Technique: Left: CT. Right: PSMA PET, same axial level, [18F]PSMA-1007 tracer. slice position z = 80 mm. PET matrix 200×200, 4.1 mm in-plane voxel size.
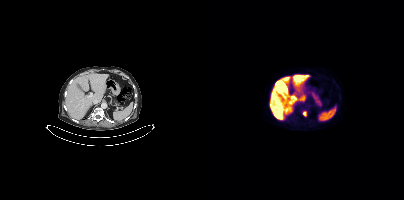
Findings: Coordinates are pixels of the whole 404×200 image, on the PET (right) panel. PSMA-avid tumor lesion bounding box (x0, y0)-(x1, y1): (303, 111)-(306, 116).